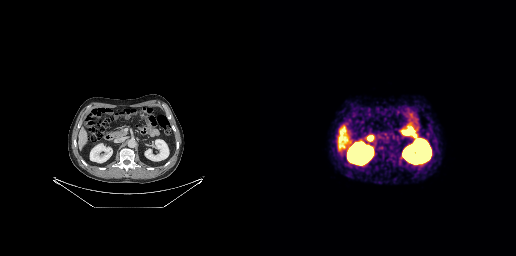
This slice has no annotated PSMA-avid lesion.